Paired axial CT (left) and PSMA PET (right), [18F]PSMA-1007 tracer. Acquired on Siemens Biograph mCT Flow 20. PET matrix 200×200, 4.1 mm in-plane voxel size.
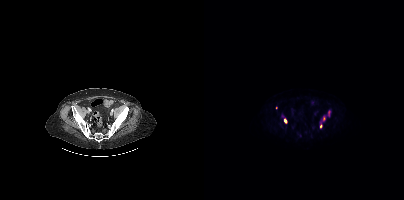
Coordinates are pixels of the whole 404×200 image, on the PET (right) panel. PSMA-avid tumor lesion bounding boxes (partial; 1 more focus not listed):
| # | x0 | y0 | x1 | y1 |
|---|---|---|---|---|
| 1 | 322 | 116 | 325 | 121 |
| 2 | 320 | 122 | 322 | 127 |
| 3 | 328 | 111 | 329 | 116 |
| 4 | 284 | 119 | 286 | 123 |